- the face region was removed for patient privacy by blanking a rectangle over the head
- Two-panel axial: CT | PSMA PET, 18F tracer
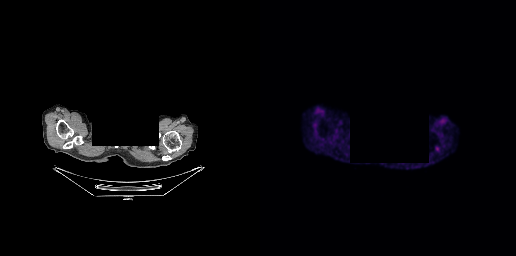
Findings: Coordinates are pixels of the whole 516×256 image, on the PET (right) panel. PSMA-avid tumor lesion bounding box (x0,y0,x1,y1): [435,146,440,152].